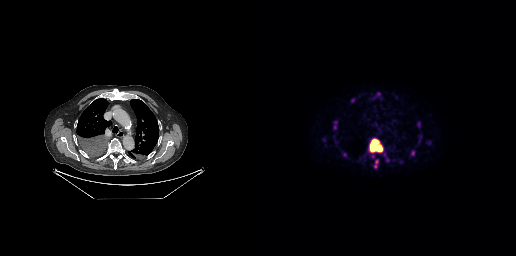
Technique: Left: CT. Right: PSMA PET, same axial level, 18F tracer. acquired on GE Discovery 690. PET matrix 256×256, 2.7 mm in-plane voxel size.
Findings: Coordinates are pixels of the whole 516×256 image, on the PET (right) panel. (showing 7 of 8 foci) PSMA-avid tumor lesion bounding boxes (x0, y0)-(x1, y1): (369, 138)-(383, 152) | (418, 122)-(420, 126). Small PSMA-avid foci (2 to 4 PET voxels across) near (center x, center y): (353, 100) | (376, 161) | (412, 153) | (344, 154) | (375, 165).